- facial anatomy redacted by setting a rectangular region of the head to black
- Left: CT. Right: PSMA PET, same axial level, 18F tracer
- acquired on Siemens Biograph mCT Flow 20
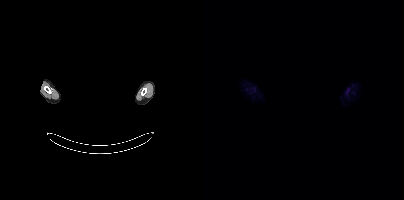
Findings: No PSMA-avid tumor lesions on this slice.